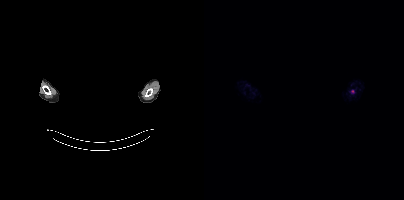
{"modality":"PSMA PET/CT","view":"axial","tracer":"18F","image_size":[404,200],"boxes_on":"pet_panel","coord_format":"x0,y0,x1,y1","partial":true,"lesion_bboxes":[],"de-identification":"privacy mask over head"}